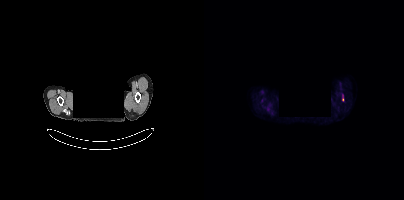
- the face region was removed for patient privacy by blanking a rectangle over the head
- Left: CT. Right: PSMA PET, same axial level, 18F-PSMA tracer
- acquired on Siemens Biograph mCT Flow 20
Findings: Coordinates are pixels of the whole 404×200 image, on the PET (right) panel. Small PSMA-avid focus (2 to 4 PET voxels across) near (center x, center y): (342, 99).